Technique: Paired axial CT (left) and PSMA PET (right), [18F]PSMA-1007 tracer. slice position z = -1134 mm. PET matrix 200×200, 4.1 mm in-plane voxel size.
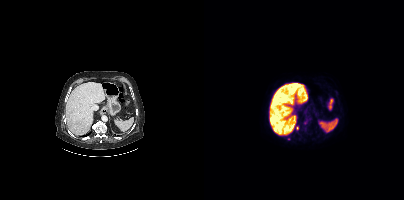
Findings: Coordinates are pixels of the whole 404×200 image, on the PET (right) panel. (showing 1 of 2 foci) Small PSMA-avid focus (2 to 4 PET voxels across) near (center x, center y): (297, 128).